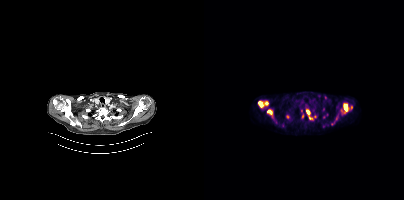
Coordinates are pixels of the whole 404×200 image, on the PET (right) panel. (showing 11 of 13 foci) PSMA-avid tumor lesion bounding boxes (x1, y1, x2, y2): x1=341 y1=104 x2=349 y2=114; x1=258 y1=101 x2=268 y2=107; x1=267 y1=109 x2=272 y2=115; x1=309 y1=115 x2=316 y2=119; x1=306 y1=110 x2=309 y2=114. Small PSMA-avid foci (2 to 4 PET voxels across) near (center x, center y): (287, 116); (351, 107); (302, 116); (323, 117); (336, 118); (331, 123).